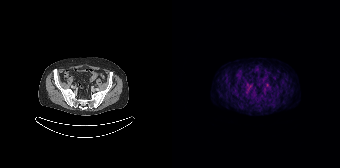
Technique: Paired axial CT (left) and PSMA PET (right), 68Ga tracer. acquired on Siemens Biograph 64-4R TruePoint. PET matrix 168×168, 4.1 mm in-plane voxel size.
Findings: Negative for PSMA-avid disease on this slice.